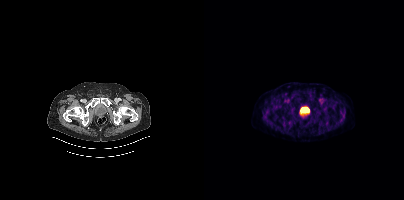
No tumor lesions annotated on this slice.
modality: PSMA PET/CT | tracer: [18F]PSMA-1007 | view: axial